Face de-identified by blanking a block of the head. Left: CT. Right: PSMA PET, same axial level, 18F tracer.
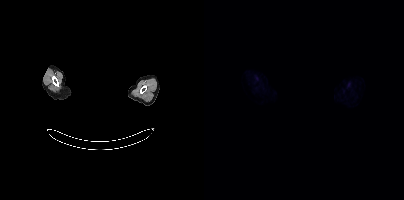
No PSMA-avid tumor lesions on this slice.